- Left: CT. Right: PSMA PET, same axial level, [18F]PSMA-1007 tracer
- acquired on Siemens Biograph mCT Flow 20
- slice 100 of 435
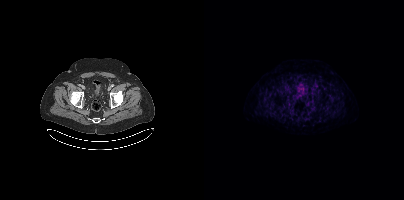
Findings: No PSMA-avid tumor lesions on this slice.